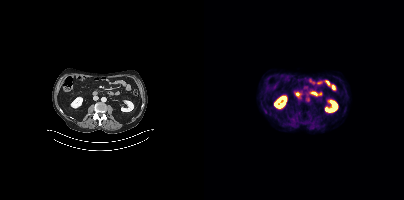
No PSMA-avid tumor lesions on this slice.